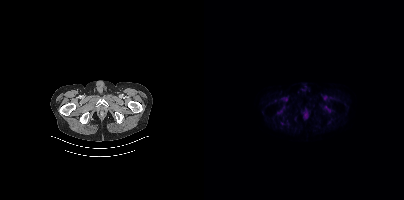
Negative for PSMA-avid disease on this slice.
modality: PSMA PET/CT | tracer: 18F | view: axial